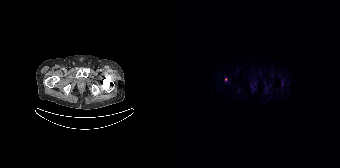
{"modality":"PSMA PET/CT","view":"axial","tracer":"18F-PSMA","image_size":[340,168],"boxes_on":"pet_panel","coord_format":"x0,y0,x1,y1","partial":true,"lesion_bboxes":[]}